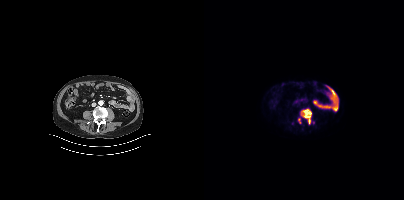
{"modality":"PSMA PET/CT","view":"axial","tracer":"18F","image_size":[404,200],"boxes_on":"pet_panel","coord_format":"x0,y0,x1,y1","partial":true,"lesion_bboxes":[[304,109,311,118]],"small_foci_centers":[[300,121]]}